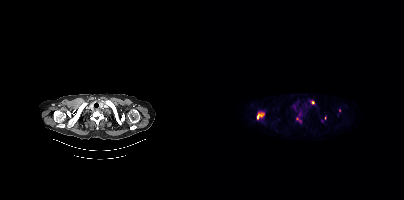
Findings: Coordinates are pixels of the whole 404×200 image, on the PET (right) panel. (showing 6 of 8 foci) PSMA-avid tumor lesion bounding boxes (x1, y1, x2, y2): x1=256 y1=111 x2=264 y2=119; x1=296 y1=117 x2=301 y2=122. Small PSMA-avid foci (2 to 4 PET voxels across) near (center x, center y): (313, 102); (339, 110); (300, 113); (321, 121).
- Left: CT. Right: PSMA PET, same axial level, [18F]PSMA-1007 tracer
- acquired on Siemens Biograph mCT Flow 20
- slice 383 of 450